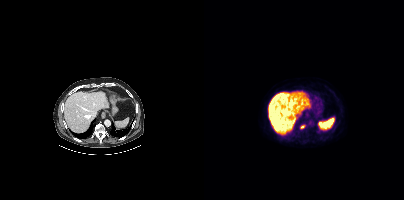
Paired axial CT (left) and PSMA PET (right), 18F tracer. Slice position z = -612 mm.
Coordinates are pixels of the whole 404×200 image, on the PET (right) panel. PSMA-avid tumor lesion bounding boxes:
| # | x0 | y0 | x1 | y1 |
|---|---|---|---|---|
| 1 | 300 | 125 | 304 | 128 |